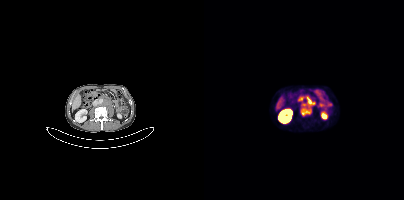
Two-panel axial: CT | PSMA PET, [68Ga]Ga-PSMA-11 tracer. Acquired on Siemens Biograph mCT Flow 20. Coordinates are pixels of the whole 404×200 image, on the PET (right) panel. (showing 2 of 3 foci) PSMA-avid tumor lesion bounding box (x0,y0,x1,y1): [300,97,315,116]. Small PSMA-avid focus (2 to 4 PET voxels across) near (center x, center y): (302, 103).